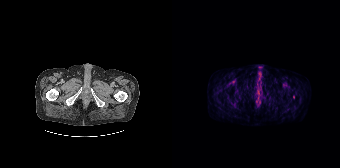
Only PSMA-avid lesion pieces thinner than 2 PET voxels on this slice (not listed). Two-panel axial: CT | PSMA PET, 18F-PSMA tracer. Acquired on Siemens Biograph 64-4R TruePoint. Slice 38 of 195.